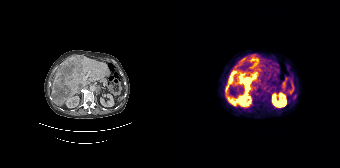
Coordinates are pixels of the whole 340×168 image, on the PET (right) panel. PSMA-avid tumor lesion bounding boxes (x0, y0)-(x1, y1): (225, 68)-(260, 105); (250, 54)-(258, 62); (230, 70)-(237, 76). Small PSMA-avid foci (2 to 4 PET voxels across) near (center x, center y): (254, 65); (242, 59).